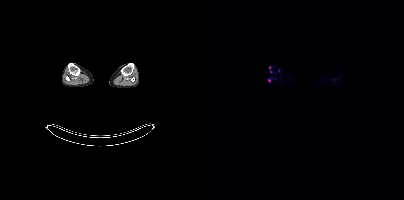
Coordinates are pixels of the whole 404×200 image, on the PET (right) panel. Small PSMA-avid focus (2 to 4 PET voxels across) near (center x, center y): (269, 67). Left: CT. Right: PSMA PET, same axial level, 18F tracer. Acquired on Siemens Biograph mCT Flow 20. Slice 250 of 963.